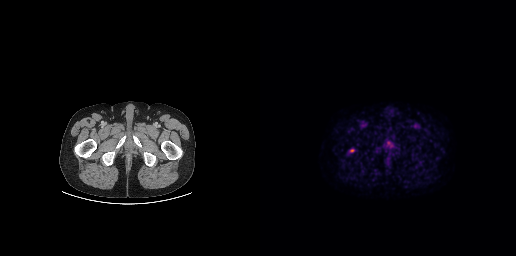
Coordinates are pixels of the whole 516×256 image, on the PET (right) panel. Small PSMA-avid focus (2 to 4 PET voxels across) near (center x, center y): (351, 150). Paired axial CT (left) and PSMA PET (right), 18F-PSMA tracer. Slice position z = -772 mm. PET matrix 256×256, 2.7 mm in-plane voxel size.